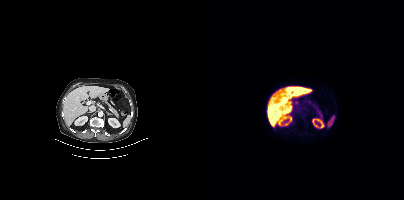
No PSMA-avid tumor lesions on this slice.